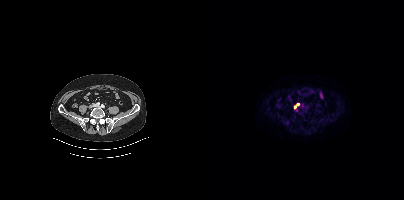
Findings: Coordinates are pixels of the whole 404×200 image, on the PET (right) panel. Small PSMA-avid foci (2 to 4 PET voxels across) near (center x, center y): (295, 107); (297, 103).
- Paired axial CT (left) and PSMA PET (right), 18F-PSMA tracer
- acquired on Siemens Biograph mCT Flow 20